- Paired axial CT (left) and PSMA PET (right), 18F-PSMA tracer
- slice 29 of 165
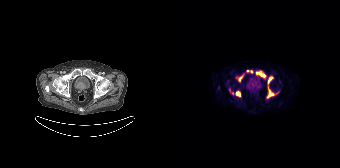
Findings: Coordinates are pixels of the whole 340×168 image, on the PET (right) panel. PSMA-avid tumor lesion bounding boxes (x0, y0)-(x1, y1): (266, 76)-(278, 98); (256, 71)-(266, 78); (235, 91)-(240, 96); (229, 88)-(233, 94); (238, 76)-(242, 81). Small PSMA-avid foci (2 to 4 PET voxels across) near (center x, center y): (251, 71); (247, 70).